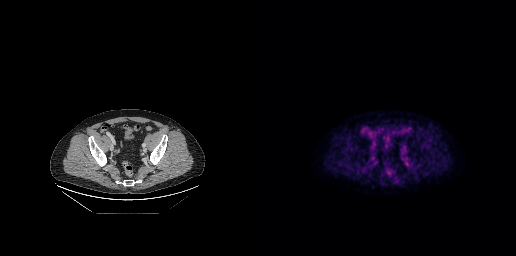
Coordinates are pixels of the whole 516×256 image, on the PET (right) panel. Small PSMA-avid focus (2 to 4 PET voxels across) near (center x, center y): (396, 181). Two-panel axial: CT | PSMA PET, 18F-PSMA tracer. Acquired on GE Discovery 690. Slice position z = -602 mm. PET matrix 256×256, 2.7 mm in-plane voxel size.